deidentification: privacy mask over head | modality: PSMA PET/CT | tracer: 18F | view: axial | PET matrix: 200×200
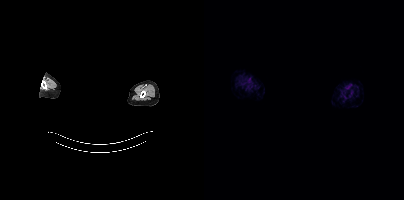
This slice has no annotated PSMA-avid lesion.